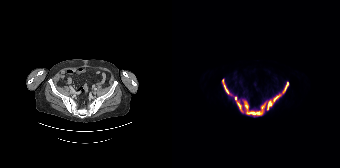
modality: PSMA PET/CT | tracer: 18F-PSMA | view: axial
Coordinates are pixels of the whole 340×168 image, on the PET (right) panel. PSMA-avid tumor lesion bounding box (x0,y0,x1,y1): [222,79,288,116].